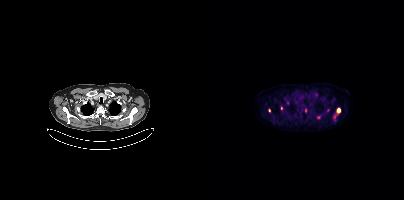
Coordinates are pixels of the whole 404×200 image, on the PET (right) panel. PSMA-avid tumor lesion bounding box (x1, y1, x2, y2): x1=333 y1=108 x2=340 y2=118. Small PSMA-avid foci (2 to 4 PET voxels across) near (center x, center y): (316, 94) / (287, 102) / (318, 117) / (281, 108) / (269, 110) / (305, 110) / (327, 110).